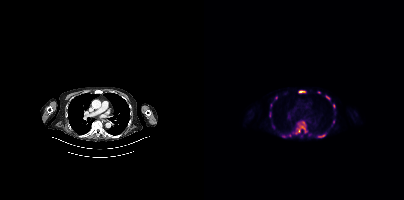
Coordinates are pixels of the whole 404×200 image, on the PET (right) panel. PSMA-avid tumor lesion bounding boxes:
| # | x0 | y0 | x1 | y1 |
|---|---|---|---|---|
| 1 | 282 | 121 | 308 | 137 |
| 2 | 319 | 134 | 325 | 137 |
| 3 | 299 | 90 | 305 | 93 |
| 4 | 325 | 95 | 330 | 99 |
| 5 | 333 | 104 | 335 | 108 |
| 6 | 269 | 113 | 271 | 117 |
| 7 | 270 | 103 | 272 | 107 |
Small PSMA-avid foci (2 to 4 PET voxels across) near (center x, center y): (276, 97); (319, 92); (333, 121); (309, 134); (301, 136); (273, 126).
Left: CT. Right: PSMA PET, same axial level, [18F]PSMA-1007 tracer. Slice 291 of 415. PET matrix 200×200, 4.1 mm in-plane voxel size.